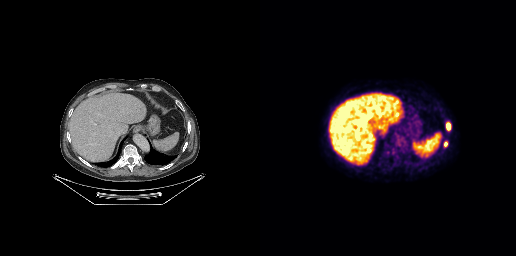
Coordinates are pixels of the whole 516×256 image, on the PET (right) panel. PSMA-avid tumor lesion bounding boxes (x1, y1, x2, y2): x1=446 y1=122 x2=450 y2=130; x1=444 y1=141 x2=447 y2=147.